- Left: CT. Right: PSMA PET, same axial level, [68Ga]Ga-PSMA-11 tracer
- PET matrix 168×168, 4.1 mm in-plane voxel size
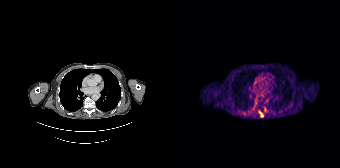
Findings: Coordinates are pixels of the whole 340×168 image, on the PET (right) panel. PSMA-avid tumor lesion bounding box (x0,y0,x1,y1): [259,111,263,116].